- Paired axial CT (left) and PSMA PET (right), 18F tracer
- PET matrix 200×200, 4.1 mm in-plane voxel size
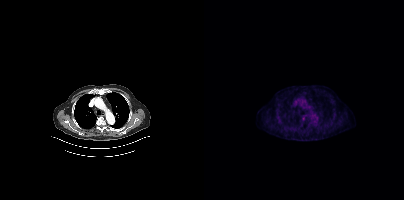
Findings: Coordinates are pixels of the whole 404×200 image, on the PET (right) panel. PSMA-avid tumor lesion bounding box (x0,y0,x1,y1): [302,116,304,120].